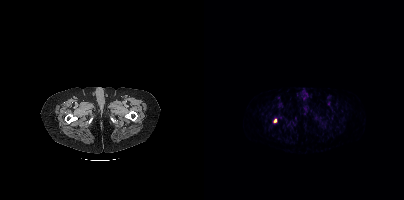
modality: PSMA PET/CT | tracer: 68Ga-PSMA | view: axial | PET matrix: 200×200
Coordinates are pixels of the whole 404×200 image, on the PET (right) panel. Small PSMA-avid focus (2 to 4 PET voxels across) near (center x, center y): (274, 120).